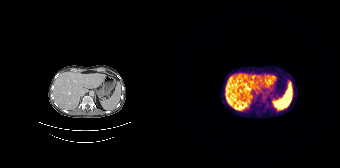
{"modality":"PSMA PET/CT","view":"axial","tracer":"[68Ga]Ga-PSMA-11","image_size":[340,168],"boxes_on":"pet_panel","coord_format":"x0,y0,x1,y1","psma_avid_lesions":false}